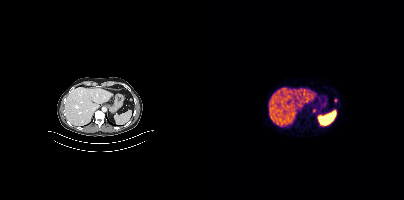
Two-panel axial: CT | PSMA PET, 68Ga tracer. Acquired on Siemens Biograph mCT Flow 20. PET matrix 200×200, 4.1 mm in-plane voxel size. Coordinates are pixels of the whole 404×200 image, on the PET (right) panel. Small PSMA-avid foci (2 to 4 PET voxels across) near (center x, center y): (314, 110) / (335, 100).